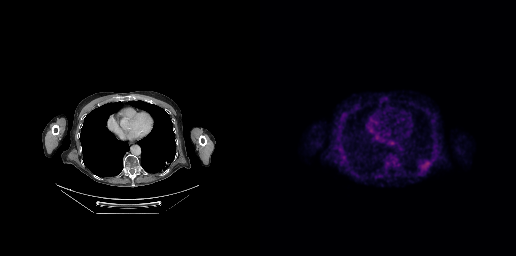
Coordinates are pixels of the whole 516×256 image, on the PET (right) panel. PSMA-avid tumor lesion bounding box (x0, y0)-(x1, y1): (422, 162)-(429, 167).